Technique: Two-panel axial: CT | PSMA PET, 18F tracer.
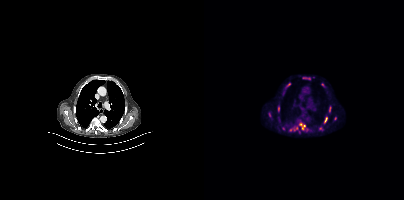
Findings: Coordinates are pixels of the whole 404×200 image, on the PET (right) panel. (showing 8 of 10 foci) PSMA-avid tumor lesion bounding boxes (x0, y0)-(x1, y1): (290, 120)-(308, 133); (285, 82)-(290, 87); (268, 112)-(271, 118); (324, 117)-(327, 123); (303, 77)-(310, 79); (329, 106)-(331, 112); (278, 107)-(279, 112). Small PSMA-avid focus (2 to 4 PET voxels across) near (center x, center y): (320, 128).